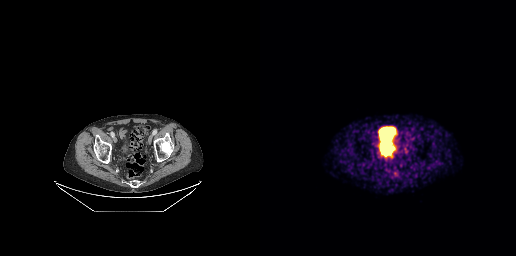
Left: CT. Right: PSMA PET, same axial level, 68Ga tracer. Acquired on GE Discovery 690. PET matrix 256×256, 2.7 mm in-plane voxel size. No PSMA-avid tumor lesions on this slice.